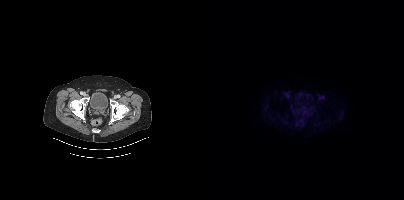
{"image_size":[404,200],"boxes_on":"pet_panel","coord_format":"x0,y0,x1,y1","psma_avid_lesions":false,"modality":"PSMA PET/CT","view":"axial","tracer":"18F-PSMA"}